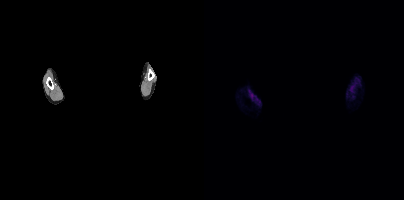
No tumor lesions annotated on this slice.
Facial anatomy redacted by setting a rectangular region of the head to black.